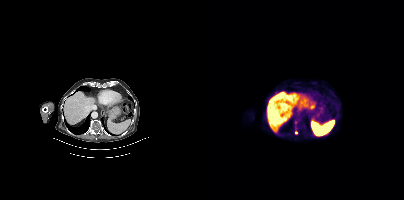
- Paired axial CT (left) and PSMA PET (right), [18F]PSMA-1007 tracer
- acquired on Siemens Biograph mCT Flow 20
- slice 242 of 411
- PET matrix 200×200, 4.1 mm in-plane voxel size
Findings: Coordinates are pixels of the whole 404×200 image, on the PET (right) panel. (showing 1 of 2 foci) Small PSMA-avid focus (2 to 4 PET voxels across) near (center x, center y): (296, 132).